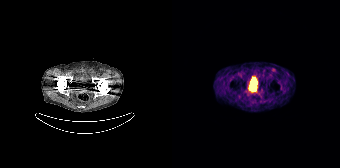
Two-panel axial: CT | PSMA PET, 68Ga tracer. No PSMA-avid tumor lesions on this slice.